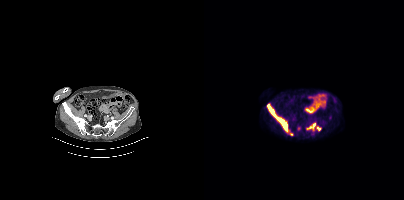
Left: CT. Right: PSMA PET, same axial level, 18F-PSMA tracer. Slice position z = -168 mm. Coordinates are pixels of the whole 404×200 image, on the PET (right) panel. (showing 3 of 4 foci) PSMA-avid tumor lesion bounding boxes (x0, y0)-(x1, y1): (267, 103)-(289, 132) / (306, 122)-(321, 131). Small PSMA-avid focus (2 to 4 PET voxels across) near (center x, center y): (291, 134).